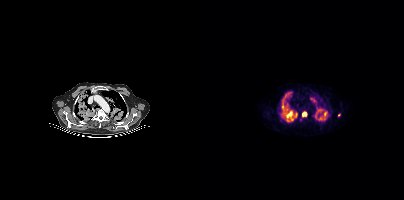
{"modality":"PSMA PET/CT","view":"axial","tracer":"18F","image_size":[404,200],"boxes_on":"pet_panel","coord_format":"x0,y0,x1,y1","partial":true,"lesion_bboxes":[[281,105,297,121],[317,108,326,120],[284,92,291,98],[302,111,306,116],[310,98,316,102],[281,99,284,103],[286,103,288,107],[315,112,317,118]]}